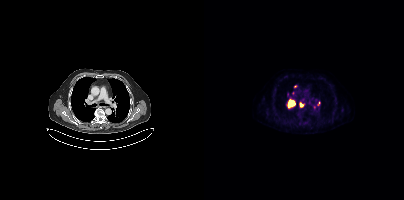
Paired axial CT (left) and PSMA PET (right), [18F]PSMA-1007 tracer. Slice position z = -465 mm. Coordinates are pixels of the whole 404×200 image, on the PET (right) panel. Small PSMA-avid focus (2 to 4 PET voxels across) near (center x, center y): (301, 104).